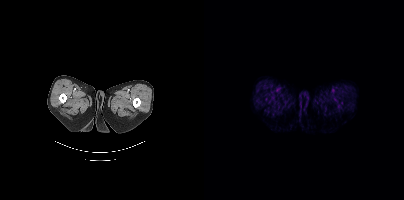
Left: CT. Right: PSMA PET, same axial level, 18F-PSMA tracer. Acquired on Siemens Biograph mCT Flow 20. PET matrix 200×200, 4.1 mm in-plane voxel size. Negative for PSMA-avid disease on this slice.